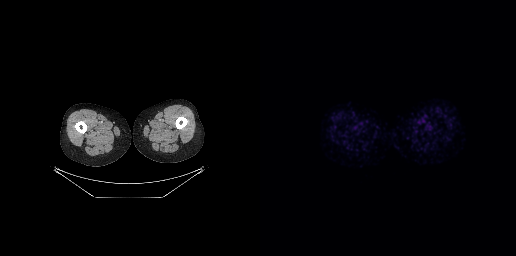
Findings: No PSMA-avid tumor lesions on this slice.
- Two-panel axial: CT | PSMA PET, [68Ga]Ga-PSMA-11 tracer
- slice position z = -1046 mm